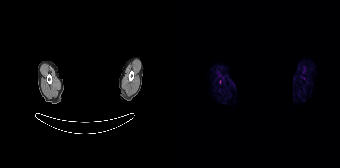
{"image_size":[340,168],"boxes_on":"pet_panel","coord_format":"x0,y0,x1,y1","partial":true,"lesion_bboxes":[],"deidentification":"face masked with black rectangle","modality":"PSMA PET/CT","view":"axial","tracer":"68Ga"}